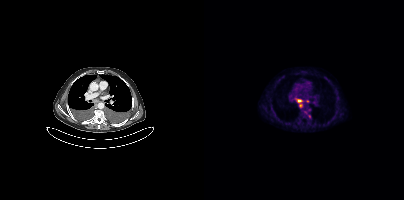
Left: CT. Right: PSMA PET, same axial level, 18F tracer. Acquired on Siemens Biograph mCT Flow 20. Slice 257 of 381.
Coordinates are pixels of the whole 404×200 image, on the PET (right) panel. PSMA-avid tumor lesion bounding boxes (partial; 1 more focus not listed):
| # | x0 | y0 | x1 | y1 |
|---|---|---|---|---|
| 1 | 296 | 99 | 302 | 102 |
Small PSMA-avid foci (2 to 4 PET voxels across) near (center x, center y): (307, 101); (300, 105); (309, 116).